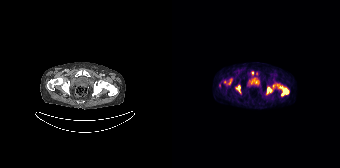
Coordinates are pixels of the whole 340×168 image, on the PET (right) panel. PSMA-avid tumor lesion bounding boxes (x1, y1, x2, y2): x1=277 y1=84 x2=289 y2=96 / x1=266 y1=85 x2=275 y2=94 / x1=235 y1=85 x2=240 y2=93 / x1=228 y1=79 x2=231 y2=84. Small PSMA-avid foci (2 to 4 PET voxels across) near (center x, center y): (252, 72) / (256, 73) / (224, 81).